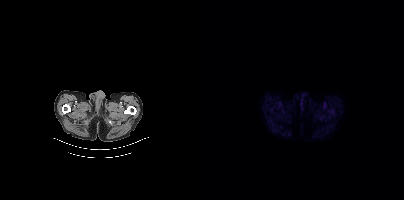
{"image_size":[404,200],"boxes_on":"pet_panel","coord_format":"x0,y0,x1,y1","psma_avid_lesions":false,"modality":"PSMA PET/CT","view":"axial","tracer":"18F"}